modality: PSMA PET/CT | tracer: 68Ga | view: axial | PET matrix: 200×200
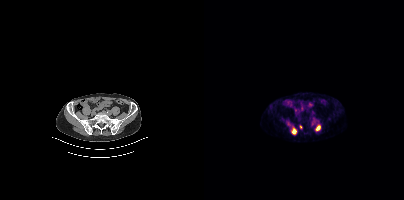
Coordinates are pixels of the whole 404×200 image, on the PET (right) panel. PSMA-avid tumor lesion bounding boxes (x1, y1, x2, y2): x1=291 y1=127 x2=296 y2=134; x1=315 y1=125 x2=320 y2=130. Small PSMA-avid focus (2 to 4 PET voxels across) near (center x, center y): (300, 127).